- Two-panel axial: CT | PSMA PET, [18F]PSMA-1007 tracer
- acquired on Siemens Biograph mCT Flow 20
- slice position z = -1198 mm
- PET matrix 200×200, 4.1 mm in-plane voxel size
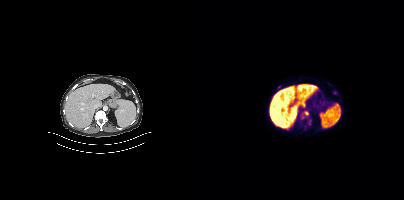
Findings: Coordinates are pixels of the whole 404×200 image, on the PET (right) panel. PSMA-avid tumor lesion bounding boxes (x1, y1, x2, y2): x1=303 y1=111 x2=308 y2=115; x1=309 y1=120 x2=311 y2=124. Small PSMA-avid foci (2 to 4 PET voxels across) near (center x, center y): (279, 87); (302, 117).